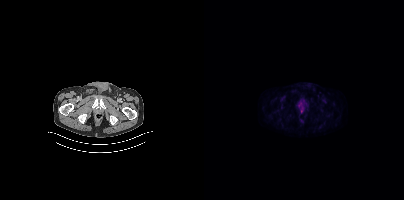
modality: PSMA PET/CT | tracer: 18F-PSMA | view: axial | PET matrix: 200×200
Negative for PSMA-avid disease on this slice.